Paired axial CT (left) and PSMA PET (right), 18F tracer. Slice position z = -1099 mm. PET matrix 200×200, 4.1 mm in-plane voxel size.
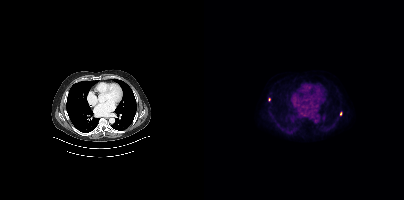
Coordinates are pixels of the whole 404×200 image, on the PET (right) panel. Small PSMA-avid foci (2 to 4 PET voxels across) near (center x, center y): (269, 99) / (340, 113).